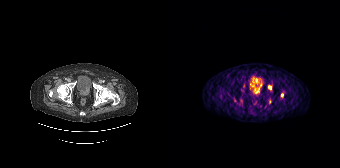
- Paired axial CT (left) and PSMA PET (right), [68Ga]Ga-PSMA-11 tracer
- acquired on Siemens Biograph 64-4R TruePoint
- PET matrix 168×168, 4.1 mm in-plane voxel size
Findings: Coordinates are pixels of the whole 340×168 image, on the PET (right) panel. (showing 5 of 6 foci) PSMA-avid tumor lesion bounding box (x0,y0,x1,y1): [280,93,283,97]. Small PSMA-avid foci (2 to 4 PET voxels across) near (center x, center y): (269, 87); (235, 99); (243, 85); (269, 100).